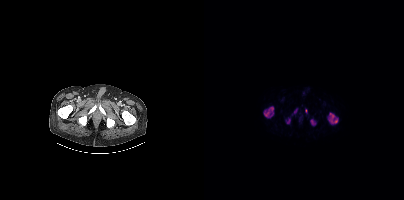
Coordinates are pixels of the whole 404×200 image, on the PET (right) panel. PSMA-avid tumor lesion bounding boxes (x1, y1, x2, y2): x1=328 y1=112 x2=338 y2=124; x1=263 y1=106 x2=273 y2=117; x1=310 y1=119 x2=316 y2=125; x1=305 y1=109 x2=307 y2=113; x1=287 y1=119 x2=290 y2=123. Small PSMA-avid focus (2 to 4 PET voxels across) near (center x, center y): (295, 110).